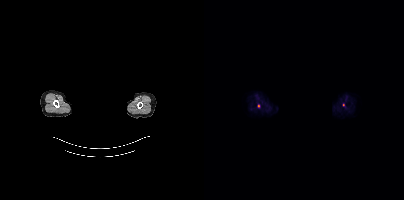
An anonymization step blacked out a rectangle over the head in this scan. Two-panel axial: CT | PSMA PET, 18F tracer. PET matrix 200×200, 4.1 mm in-plane voxel size. Only PSMA-avid lesion pieces thinner than 2 PET voxels on this slice (not listed).